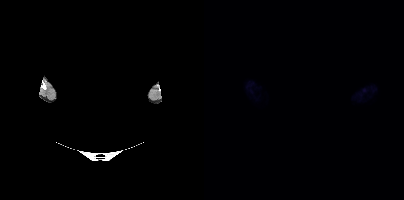
Technique: Two-panel axial: CT | PSMA PET, 18F tracer. acquired on Siemens Biograph mCT Flow 20. slice 414 of 435. PET matrix 200×200, 4.1 mm in-plane voxel size.
Note: De-identified by setting a box covering the face to black before release.
Findings: No tumor lesions annotated on this slice.